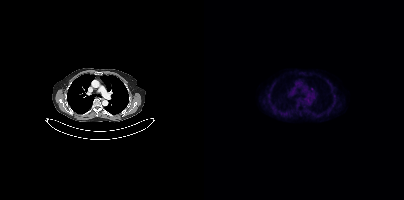
Coordinates are pixels of the whole 404×200 image, on the PET (right) panel. Small PSMA-avid focus (2 to 4 PET voxels across) near (center x, center y): (312, 89).